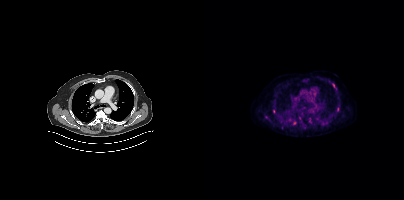
{"modality":"PSMA PET/CT","view":"axial","tracer":"18F","image_size":[404,200],"boxes_on":"pet_panel","coord_format":"x0,y0,x1,y1","partial":true,"lesion_bboxes":[[308,119,312,123],[337,107,339,111]],"small_foci_centers":[[333,85],[294,123],[273,111],[299,118],[266,116]]}